- Paired axial CT (left) and PSMA PET (right), 18F tracer
- acquired on Siemens Biograph mCT Flow 20
- an anonymization step blacked out a rectangle over the head in this scan
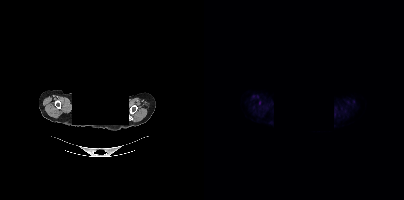
Findings: No PSMA-avid tumor lesions on this slice.